- Two-panel axial: CT | PSMA PET, 18F-PSMA tracer
- acquired on Siemens Biograph mCT Flow 20
- PET matrix 200×200, 4.1 mm in-plane voxel size
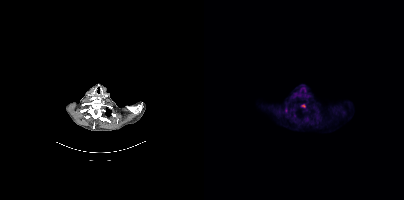
Findings: Coordinates are pixels of the whole 404×200 image, on the PET (right) panel. PSMA-avid tumor lesion bounding box (x1, y1, x2, y2): x1=301 y1=104 x2=305 y2=107.